Two-panel axial: CT | PSMA PET, [68Ga]Ga-PSMA-11 tracer. Acquired on Siemens Biograph mCT Flow 20.
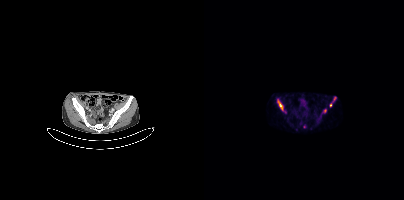
Coordinates are pixels of the whole 404×200 image, on the PET (right) panel. PSMA-avid tumor lesion bounding boxes:
| # | x0 | y0 | x1 | y1 |
|---|---|---|---|---|
| 1 | 277 | 101 | 286 | 113 |
| 2 | 333 | 97 | 336 | 101 |
Small PSMA-avid foci (2 to 4 PET voxels across) near (center x, center y): (324, 110); (330, 104); (304, 126).